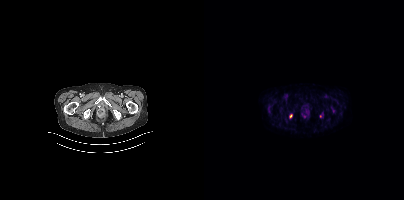
Left: CT. Right: PSMA PET, same axial level, [18F]PSMA-1007 tracer. Slice position z = -1470 mm. PET matrix 200×200, 4.1 mm in-plane voxel size. Coordinates are pixels of the whole 404×200 image, on the PET (right) panel. (showing 1 of 2 foci) Small PSMA-avid focus (2 to 4 PET voxels across) near (center x, center y): (290, 116).